Left: CT. Right: PSMA PET, same axial level, 68Ga-PSMA tracer. PET matrix 200×200, 4.1 mm in-plane voxel size.
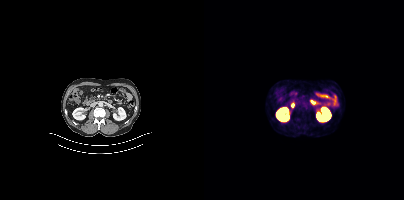
No PSMA-avid tumor lesions on this slice.